Paired axial CT (left) and PSMA PET (right), 18F-PSMA tracer. Acquired on GE Discovery 690.
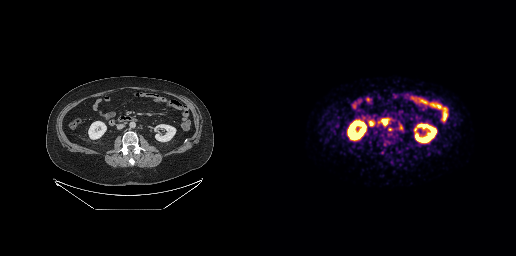
Coordinates are pixels of the whole 516×256 image, on the PET (right) panel. PSMA-avid tumor lesion bounding box (x0, y0)-(x1, y1): (382, 119)-(387, 124).